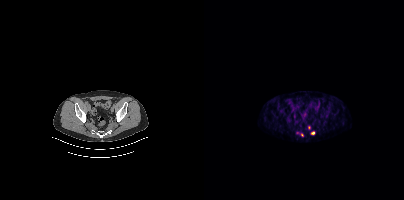
Findings: Coordinates are pixels of the whole 404×200 image, on the PET (right) panel. (showing 2 of 3 foci) Small PSMA-avid foci (2 to 4 PET voxels across) near (center x, center y): (312, 133) / (301, 134).
- Paired axial CT (left) and PSMA PET (right), 68Ga-PSMA tracer
- acquired on Siemens Biograph mCT Flow 20
- slice 82 of 409